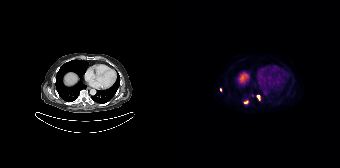
Technique: Two-panel axial: CT | PSMA PET, 18F-PSMA tracer. acquired on Siemens Biograph 64-4R TruePoint. PET matrix 168×168, 4.1 mm in-plane voxel size.
Findings: Coordinates are pixels of the whole 340×168 image, on the PET (right) panel. PSMA-avid tumor lesion bounding box (x1, y1, x2, y2): x1=243 y1=100 x2=248 y2=103. Small PSMA-avid foci (2 to 4 PET voxels across) near (center x, center y): (258, 96) / (220, 89).